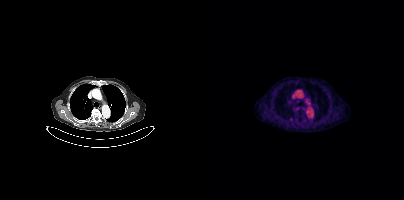
Coordinates are pixels of the whole 404×200 image, on the PET (right) panel. Small PSMA-avid focus (2 to 4 PET voxels across) near (center x, center y): (291, 119).
modality: PSMA PET/CT | tracer: 18F-PSMA | view: axial